Technique: Left: CT. Right: PSMA PET, same axial level, 18F tracer. acquired on Siemens Biograph mCT Flow 20.
Note: A rectangular block over the head has been blanked out for de-identification.
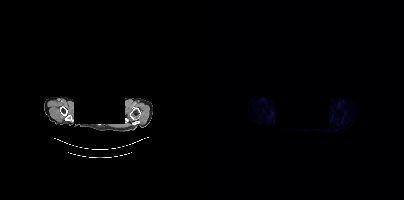
Findings: Negative for PSMA-avid disease on this slice.